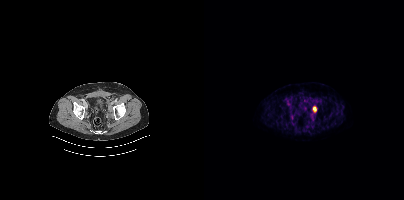
Coordinates are pixels of the whole 404×200 image, on the PET (right) panel. PSMA-avid tumor lesion bounding box (x0,y0,x1,y1): [312,106,316,112].